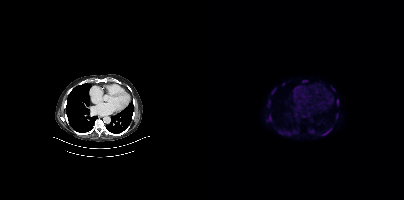
{"image_size":[404,200],"boxes_on":"pet_panel","coord_format":"x0,y0,x1,y1","partial":true,"lesion_bboxes":[[322,129,331,135],[267,100,270,106],[269,115,271,121],[302,80,307,82],[337,99,338,103],[336,114,337,118]],"small_foci_centers":[[333,89],[271,93],[332,98]],"modality":"PSMA PET/CT","view":"axial","tracer":"[18F]PSMA-1007"}